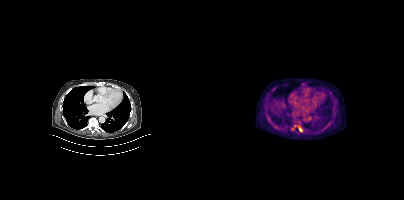
Coordinates are pixels of the whole 404×200 image, on the PET (right) panel. PSMA-avid tumor lesion bounding box (x0, y0)-(x1, y1): (298, 126)-(302, 131).
modality: PSMA PET/CT | tracer: 18F-PSMA | view: axial